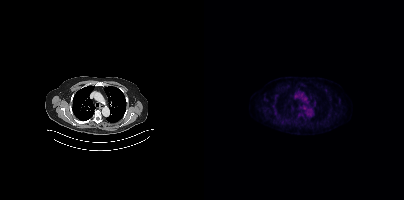
modality: PSMA PET/CT | tracer: [18F]PSMA-1007 | view: axial
No tumor lesions annotated on this slice.